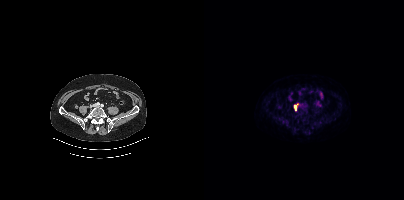
- Left: CT. Right: PSMA PET, same axial level, 18F tracer
Findings: Coordinates are pixels of the whole 404×200 image, on the PET (right) panel. PSMA-avid tumor lesion bounding box (x0, y0)-(x1, y1): (294, 105)-(296, 110).